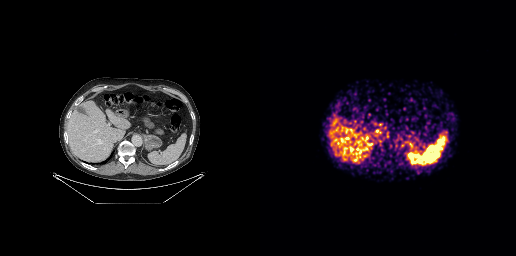
Left: CT. Right: PSMA PET, same axial level, 68Ga tracer. No tumor lesions annotated on this slice.